Two-panel axial: CT | PSMA PET, [18F]PSMA-1007 tracer. Acquired on Siemens Biograph mCT Flow 20. Slice position z = 46 mm. PET matrix 200×200, 4.1 mm in-plane voxel size.
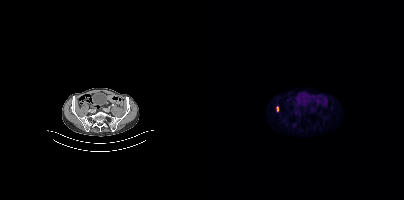
Coordinates are pixels of the whole 404×200 image, on the PET (right) panel. PSMA-avid tumor lesion bounding boxes:
| # | x0 | y0 | x1 | y1 |
|---|---|---|---|---|
| 1 | 276 | 106 | 278 | 111 |